- Two-panel axial: CT | PSMA PET, [18F]PSMA-1007 tracer
- slice position z = -335 mm
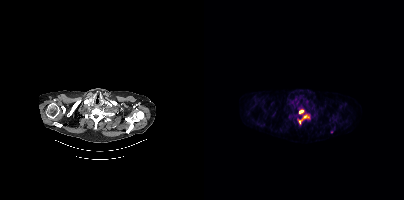
Findings: Coordinates are pixels of the whole 404×200 image, on the PET (right) panel. PSMA-avid tumor lesion bounding boxes (x0,y0,x1,y1): [298,114,309,124], [299,109,303,113].